- Left: CT. Right: PSMA PET, same axial level, [68Ga]Ga-PSMA-11 tracer
- acquired on Siemens Biograph 64-4R TruePoint
- PET matrix 168×168, 4.1 mm in-plane voxel size
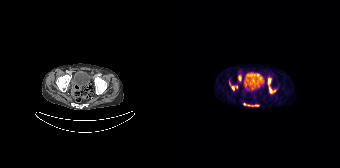
Findings: Coordinates are pixels of the whole 340×168 image, on the PET (right) panel. (showing 6 of 7 foci) PSMA-avid tumor lesion bounding boxes (x1, y1, x2, y2): x1=268 y1=78 x2=275 y2=93 | x1=229 y1=82 x2=237 y2=90 | x1=238 y1=75 x2=241 y2=80. Small PSMA-avid foci (2 to 4 PET voxels across) near (center x, center y): (256, 105) | (244, 104) | (252, 105).